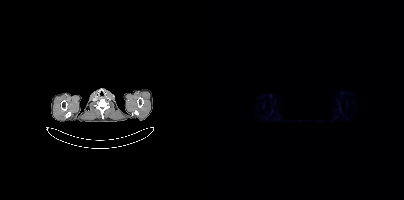
Negative for PSMA-avid disease on this slice. Left: CT. Right: PSMA PET, same axial level, 68Ga-PSMA tracer. Acquired on Siemens Biograph mCT Flow 20. PET matrix 200×200, 4.1 mm in-plane voxel size. A black rectangle in this scan is a privacy mask, not anatomy.